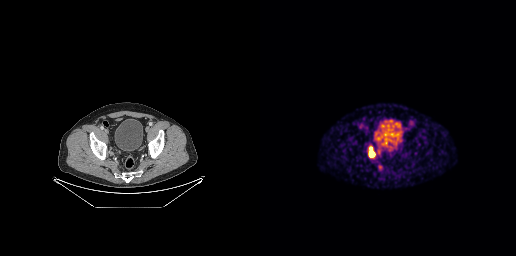
{"image_size":[516,256],"boxes_on":"pet_panel","coord_format":"x0,y0,x1,y1","lesion_bboxes":[[368,146,375,157]],"modality":"PSMA PET/CT","view":"axial","tracer":"[68Ga]Ga-PSMA-11"}